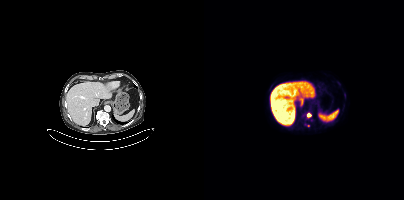
{"modality":"PSMA PET/CT","view":"axial","tracer":"[18F]PSMA-1007","image_size":[404,200],"boxes_on":"pet_panel","coord_format":"x0,y0,x1,y1","partial":true,"lesion_bboxes":[[303,113,310,118]],"small_foci_centers":[[311,120]]}